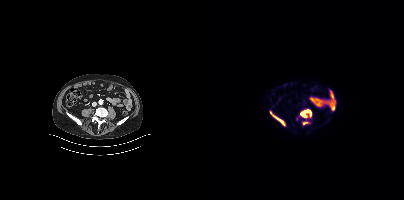
Coordinates are pixels of the whole 404×200 image, on the PET (right) panel. PSMA-avid tumor lesion bounding boxes (x1, y1, x2, y2): x1=300 y1=109 x2=311 y2=117 / x1=270 y1=111 x2=285 y2=125 / x1=302 y1=121 x2=309 y2=126. Two-panel axial: CT | PSMA PET, 18F tracer. Acquired on Siemens Biograph mCT Flow 20. PET matrix 200×200, 4.1 mm in-plane voxel size.